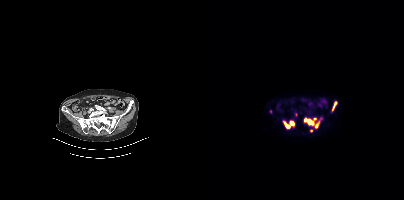
modality: PSMA PET/CT | tracer: [68Ga]Ga-PSMA-11 | view: axial | PET matrix: 200×200
Coordinates are pixels of the whole 404×200 image, on the PET (right) panel. (showing 5 of 6 foci) PSMA-avid tumor lesion bounding boxes (x0,y0,x1,y1): [304,117,321,127]; [283,121,293,128]; [332,102,336,110]. Small PSMA-avid foci (2 to 4 PET voxels across) near (center x, center y): (296, 114); (311, 130).